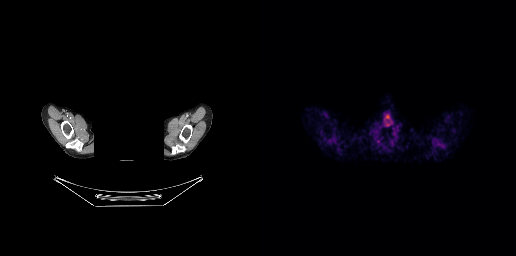
No PSMA-avid tumor lesions on this slice.
redaction: facial region redacted | modality: PSMA PET/CT | tracer: 68Ga | view: axial